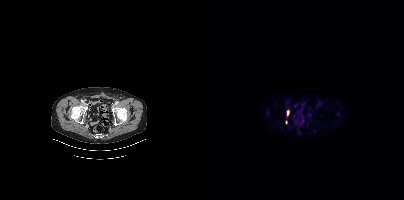
Coordinates are pixels of the whole 404×200 image, on the PET (right) panel. PSMA-avid tumor lesion bounding boxes (partial; 1 more focus not listed):
| # | x0 | y0 | x1 | y1 |
|---|---|---|---|---|
| 1 | 287 | 111 | 288 | 115 |
Two-panel axial: CT | PSMA PET, [18F]PSMA-1007 tracer. Slice position z = -1385 mm.